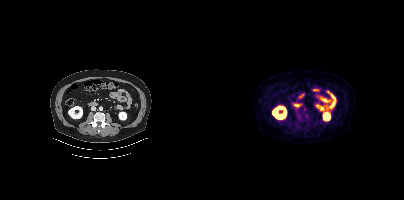
Findings: Negative for PSMA-avid disease on this slice.
- Two-panel axial: CT | PSMA PET, 18F-PSMA tracer
- acquired on Siemens Biograph mCT Flow 20
- PET matrix 200×200, 4.1 mm in-plane voxel size